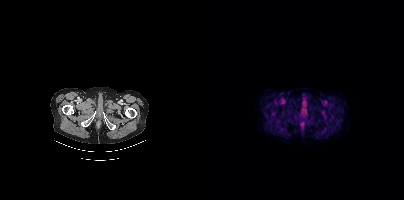
No tumor lesions annotated on this slice.
modality: PSMA PET/CT | tracer: [18F]PSMA-1007 | view: axial